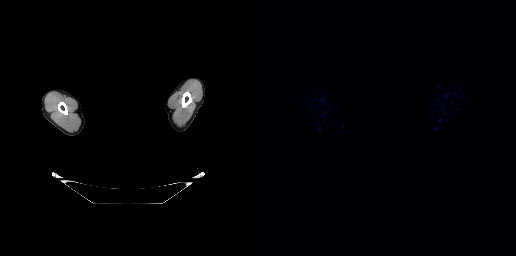
Negative for PSMA-avid disease on this slice. Any black rectangle over the head is a privacy mask, not anatomy. Left: CT. Right: PSMA PET, same axial level, [18F]PSMA-1007 tracer. Acquired on GE Discovery 690. Slice 261 of 263. PET matrix 256×256, 2.7 mm in-plane voxel size.